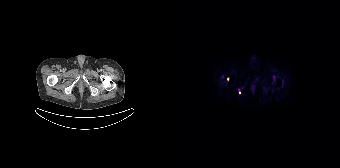
Coordinates are pixels of the whole 340×168 image, on the PET (right) panel. Small PSMA-avid foci (2 to 4 PET voxels across) near (center x, center y): (227, 79), (239, 92).